Paired axial CT (left) and PSMA PET (right), [68Ga]Ga-PSMA-11 tracer.
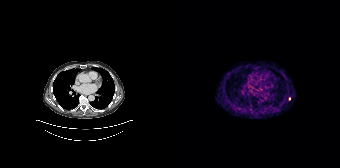
Coordinates are pixels of the whole 340×168 image, on the PET (right) panel. Small PSMA-avid focus (2 to 4 PET voxels across) near (center x, center y): (289, 99).